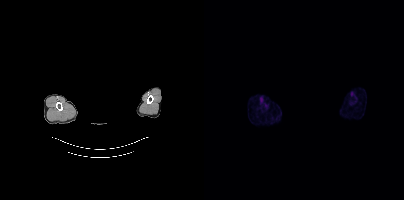
This slice has no annotated PSMA-avid lesion.
Face de-identified by blanking a block of the head.